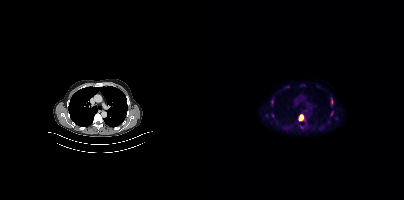
Technique: Left: CT. Right: PSMA PET, same axial level, 18F tracer. slice 290 of 413.
Findings: Coordinates are pixels of the whole 404×200 image, on the PET (right) panel. (showing 9 of 10 foci) PSMA-avid tumor lesion bounding boxes (x0,y0,x1,y1): [298,114,303,120]; [330,99,333,106]; [330,111,333,116]; [271,101,273,105]. Small PSMA-avid foci (2 to 4 PET voxels across) near (center x, center y): (272, 115); (321, 127); (336, 118); (266, 115); (328, 121).